Paired axial CT (left) and PSMA PET (right), [18F]PSMA-1007 tracer. Acquired on Siemens Biograph mCT Flow 20. Slice position z = -508 mm. PET matrix 200×200, 4.1 mm in-plane voxel size.
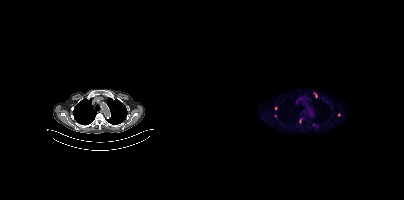
Coordinates are pixels of the whole 404×200 image, on the PET (right) panel. PSMA-avid tumor lesion bounding boxes (x1, y1, x2, y2): x1=313 y1=92 x2=317 y2=98 | x1=299 y1=118 x2=301 y2=123. Small PSMA-avid foci (2 to 4 PET voxels across) near (center x, center y): (339, 114) | (275, 108) | (275, 115).